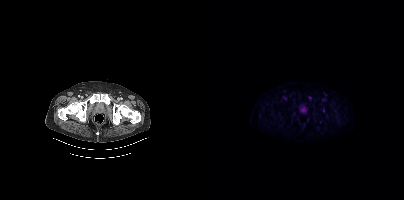
modality: PSMA PET/CT | tracer: 18F | view: axial
Coordinates are pixels of the whole 404×200 image, on the PET (right) panel. Small PSMA-avid focus (2 to 4 PET voxels across) near (center x, center y): (323, 110).